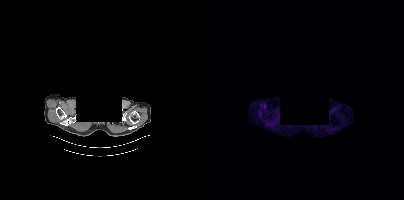
Paired axial CT (left) and PSMA PET (right), [18F]PSMA-1007 tracer. Slice 337 of 387. An anonymization step blacked out a rectangle over the head in this scan. No tumor lesions annotated on this slice.